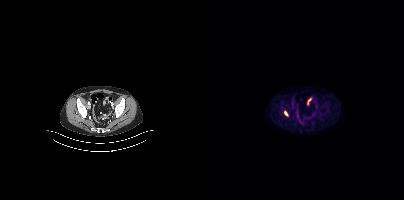
{"modality":"PSMA PET/CT","view":"axial","tracer":"18F-PSMA","image_size":[404,200],"boxes_on":"pet_panel","coord_format":"x0,y0,x1,y1","lesion_bboxes":[[284,111,287,115]]}